Left: CT. Right: PSMA PET, same axial level, 18F-PSMA tracer. Slice position z = 194 mm. PET matrix 200×200, 4.1 mm in-plane voxel size.
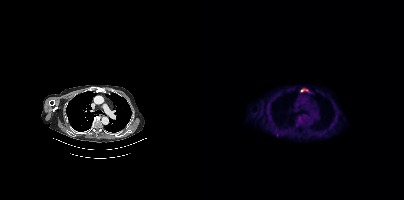
Coordinates are pixels of the whole 404×200 image, on the PET (right) panel. PSMA-avid tumor lesion bounding boxes:
| # | x0 | y0 | x1 | y1 |
|---|---|---|---|---|
| 1 | 301 | 89 | 307 | 91 |